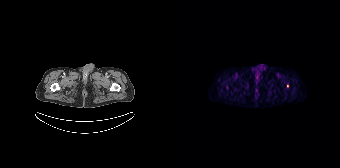
Left: CT. Right: PSMA PET, same axial level, 68Ga tracer. Slice 33 of 195. Coordinates are pixels of the whole 340×168 image, on the PET (right) panel. Small PSMA-avid focus (2 to 4 PET voxels across) near (center x, center y): (287, 86).